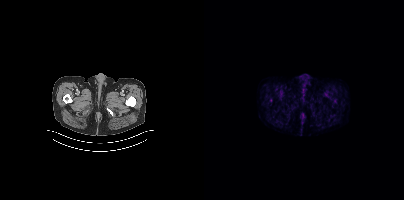
modality: PSMA PET/CT | tracer: 68Ga | view: axial | PET matrix: 200×200
Coordinates are pixels of the whole 404×200 image, on the PET (right) panel. Small PSMA-avid focus (2 to 4 PET voxels across) near (center x, center y): (270, 100).